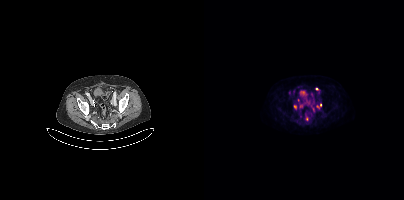
Coordinates are pixels of the whole 404×200 image, on the PET (right) panel. PSMA-avid tumor lesion bounding box (x1, y1, x2, y2): x1=294 y1=105 x2=296 y2=109. Small PSMA-avid foci (2 to 4 PET voxels across) near (center x, center y): (301, 106); (320, 105); (298, 100); (317, 106); (316, 88); (306, 119).